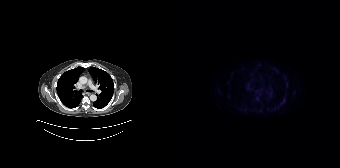
Findings: No tumor lesions annotated on this slice.
- Two-panel axial: CT | PSMA PET, 18F tracer
- PET matrix 168×168, 4.1 mm in-plane voxel size